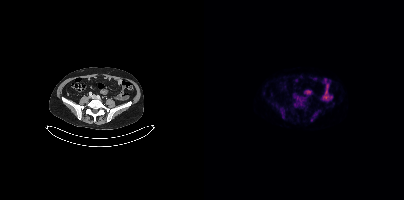
No tumor lesions annotated on this slice.
modality: PSMA PET/CT | tracer: 18F-PSMA | view: axial | PET matrix: 200×200